- Paired axial CT (left) and PSMA PET (right), [18F]PSMA-1007 tracer
- acquired on Siemens Biograph mCT Flow 20
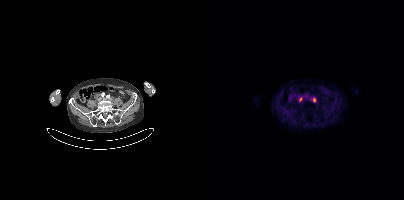
Findings: Coordinates are pixels of the whole 404×200 image, on the PET (right) panel. PSMA-avid tumor lesion bounding boxes (x0, y0)-(x1, y1): (313, 97)-(315, 101) / (299, 97)-(301, 101).